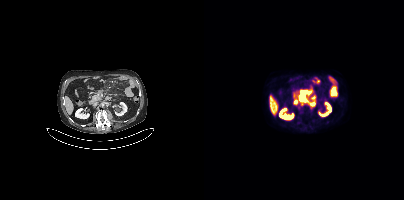
Paired axial CT (left) and PSMA PET (right), [18F]PSMA-1007 tracer. Slice 181 of 395. PET matrix 200×200, 4.1 mm in-plane voxel size. Coordinates are pixels of the whole 404×200 image, on the PET (right) panel. PSMA-avid tumor lesion bounding boxes (x1, y1, x2, y2): x1=298 y1=90 x2=311 y2=101 | x1=310 y1=102 x2=314 y2=105. Small PSMA-avid focus (2 to 4 PET voxels across) near (center x, center y): (313, 96).